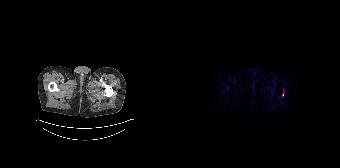
{"modality":"PSMA PET/CT","view":"axial","tracer":"[18F]PSMA-1007","image_size":[340,168],"boxes_on":"pet_panel","coord_format":"x0,y0,x1,y1","partial":true,"lesion_bboxes":[],"small_foci_centers":[[283,94]]}